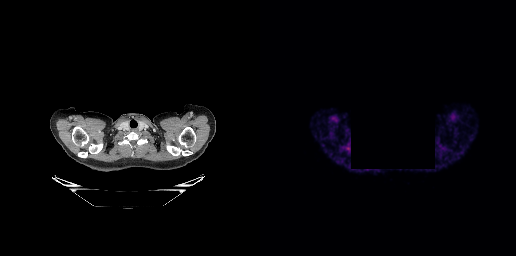
{"modality":"PSMA PET/CT","view":"axial","tracer":"68Ga","image_size":[516,256],"boxes_on":"pet_panel","coord_format":"x0,y0,x1,y1","psma_avid_lesions":false,"redaction":"black rectangle is a privacy mask"}